Technique: Paired axial CT (left) and PSMA PET (right), 18F-PSMA tracer. PET matrix 200×200, 4.1 mm in-plane voxel size.
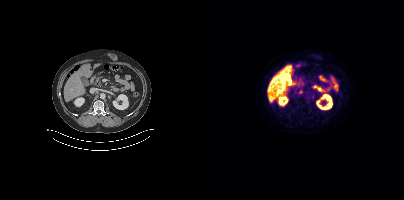
Findings: Coordinates are pixels of the whole 404×200 image, on the PET (right) panel. PSMA-avid tumor lesion bounding box (x0,y0,x1,y1): [311,94,314,98].